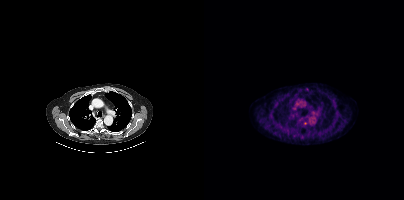
{"modality":"PSMA PET/CT","view":"axial","tracer":"18F-PSMA","image_size":[404,200],"boxes_on":"pet_panel","coord_format":"x0,y0,x1,y1","partial":true,"lesion_bboxes":[]}